modality: PSMA PET/CT | tracer: 18F | view: axial
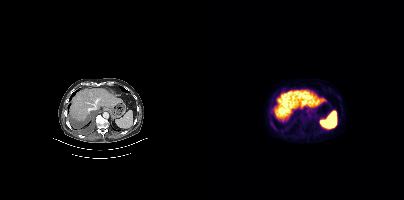
Coordinates are pixels of the whole 404×200 image, on the PET (right) panel. Small PSMA-avid foci (2 to 4 PET voxels across) near (center x, center y): (274, 127); (285, 128).